Technique: Left: CT. Right: PSMA PET, same axial level, 18F tracer. acquired on Siemens Biograph mCT Flow 20.
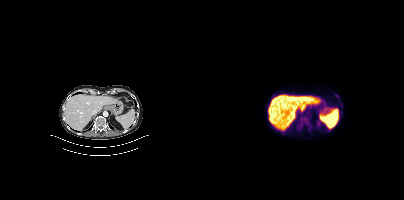
Findings: No PSMA-avid tumor lesions on this slice.